deidentification: privacy mask over head | modality: PSMA PET/CT | tracer: 68Ga-PSMA | view: axial | PET matrix: 256×256
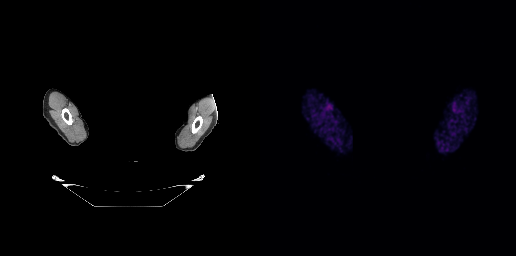
No PSMA-avid tumor lesions on this slice.